Left: CT. Right: PSMA PET, same axial level, 18F tracer. Slice 53 of 263.
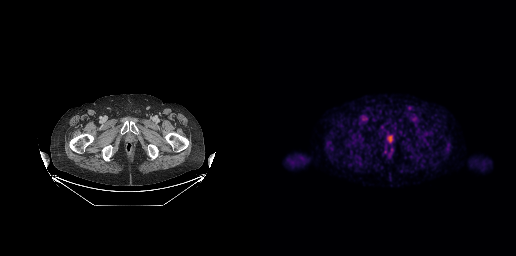
This slice has no annotated PSMA-avid lesion.